Two-panel axial: CT | PSMA PET, [18F]PSMA-1007 tracer. Acquired on Siemens Biograph mCT Flow 20. PET matrix 200×200, 4.1 mm in-plane voxel size.
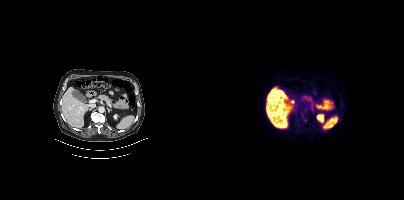
Coordinates are pixels of the whole 404×200 image, on the PET (right) panel. Small PSMA-avid focus (2 to 4 PET voxels across) near (center x, center y): (305, 120).